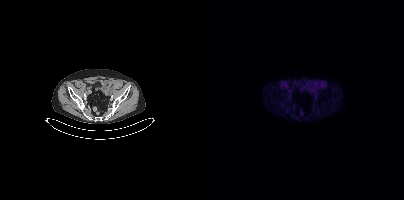
Two-panel axial: CT | PSMA PET, 18F tracer. Acquired on Siemens Biograph mCT Flow 20. Negative for PSMA-avid disease on this slice.